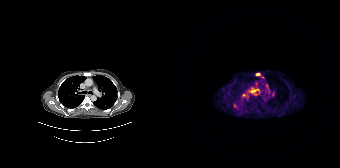
Technique: Left: CT. Right: PSMA PET, same axial level, 68Ga-PSMA tracer. acquired on Siemens Biograph 64-4R TruePoint. slice position z = -338 mm. PET matrix 168×168, 4.1 mm in-plane voxel size.
Findings: Coordinates are pixels of the whole 340×168 image, on the PET (right) panel. (showing 4 of 5 foci) PSMA-avid tumor lesion bounding boxes (x1, y1, x2, y2): x1=249 y1=88 x2=258 y2=93 / x1=255 y1=73 x2=260 y2=76 / x1=242 y1=94 x2=246 y2=96. Small PSMA-avid focus (2 to 4 PET voxels across) near (center x, center y): (262, 77).